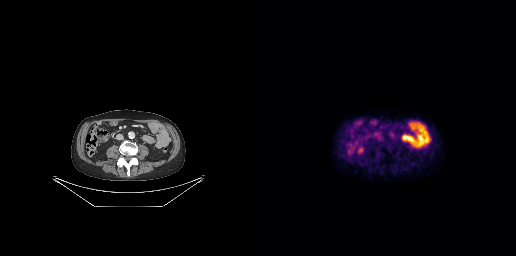
modality: PSMA PET/CT | tracer: 18F-PSMA | view: axial | PET matrix: 256×256
This slice has no annotated PSMA-avid lesion.